Technique: Two-panel axial: CT | PSMA PET, 18F-PSMA tracer. acquired on Siemens Biograph mCT Flow 20. PET matrix 200×200, 4.1 mm in-plane voxel size.
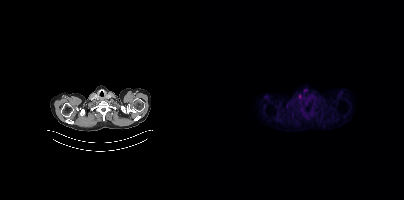
Findings: Negative for PSMA-avid disease on this slice.